- head region blanked for anonymization (face removed)
- Two-panel axial: CT | PSMA PET, [18F]PSMA-1007 tracer
- slice position z = -689 mm
- PET matrix 200×200, 4.1 mm in-plane voxel size
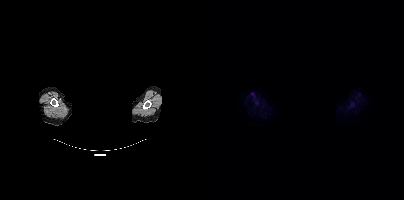
Findings: Coordinates are pixels of the whole 404×200 image, on the PET (right) panel. PSMA-avid tumor lesion bounding box (x0,y0,x1,y1): [256,101,259,105]. Small PSMA-avid focus (2 to 4 PET voxels across) near (center x, center y): (350, 105).